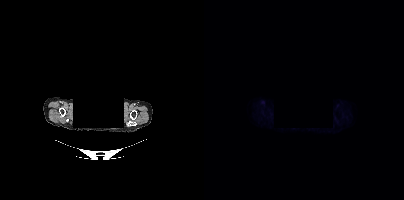
{"modality":"PSMA PET/CT","view":"axial","tracer":"18F-PSMA","image_size":[404,200],"boxes_on":"pet_panel","coord_format":"x0,y0,x1,y1","psma_avid_lesions":false,"redaction":"head region blacked out before release"}